Paired axial CT (left) and PSMA PET (right), 18F-PSMA tracer. Slice position z = -450 mm.
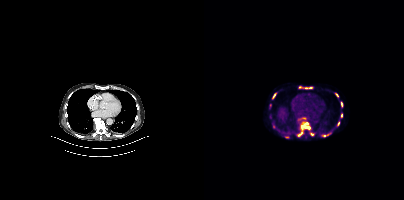
Coordinates are pixels of the whole 404×200 image, on the PET (right) panel. (showing 10 of 11 foci) PSMA-avid tumor lesion bounding boxes (x0,y0,x1,y1): [297,121,310,136], [298,86,312,89], [272,93,276,99], [340,101,343,107], [323,133,330,137], [310,133,314,135], [335,93,338,97], [340,113,342,117], [337,121,339,126]. Small PSMA-avid focus (2 to 4 PET voxels across) near (center x, center y): (273, 126).